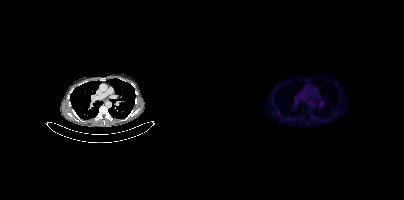
{"modality":"PSMA PET/CT","view":"axial","tracer":"18F-PSMA","image_size":[404,200],"boxes_on":"pet_panel","coord_format":"x0,y0,x1,y1","lesion_bboxes":[],"small_foci_centers":[[321,103],[278,111],[310,117]]}